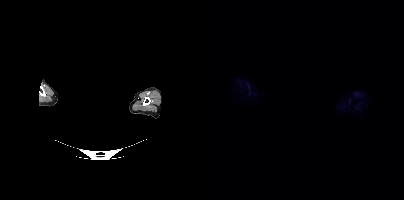
The face region was removed for patient privacy by blanking a rectangle over the head.
Negative for PSMA-avid disease on this slice.